Technique: Two-panel axial: CT | PSMA PET, 18F-PSMA tracer. PET matrix 200×200, 4.1 mm in-plane voxel size.
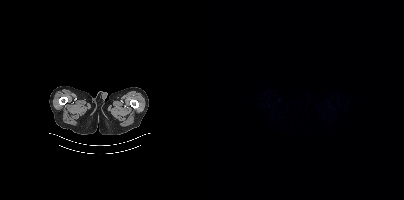
Findings: No tumor lesions annotated on this slice.